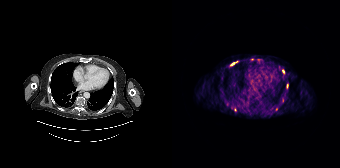
{"modality":"PSMA PET/CT","view":"axial","tracer":"68Ga","image_size":[340,168],"boxes_on":"pet_panel","coord_format":"x0,y0,x1,y1","partial":true,"lesion_bboxes":[],"small_foci_centers":[[232,64],[235,109]]}